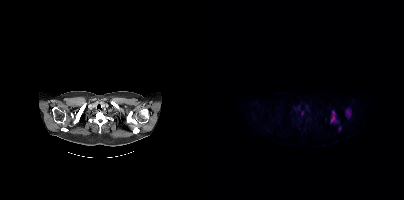
{"image_size":[404,200],"boxes_on":"pet_panel","coord_format":"x0,y0,x1,y1","lesion_bboxes":[[346,110,351,116],[338,126,340,130],[331,118,335,120]],"small_foci_centers":[[302,112],[333,113]],"modality":"PSMA PET/CT","view":"axial","tracer":"18F"}